- Two-panel axial: CT | PSMA PET, 18F tracer
- PET matrix 200×200, 4.1 mm in-plane voxel size
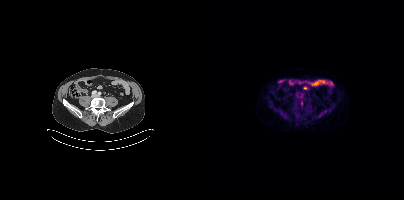
Findings: No tumor lesions annotated on this slice.